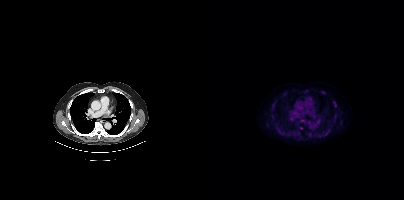
- Two-panel axial: CT | PSMA PET, [18F]PSMA-1007 tracer
Findings: Only PSMA-avid lesion pieces thinner than 2 PET voxels on this slice (not listed).